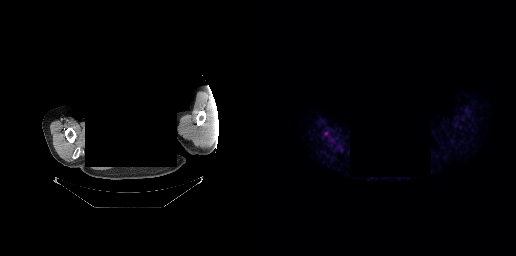
- Two-panel axial: CT | PSMA PET, 68Ga tracer
- any black rectangle over the head is a privacy mask, not anatomy
Findings: This slice has no annotated PSMA-avid lesion.